modality: PSMA PET/CT | tracer: [18F]PSMA-1007 | view: axial | PET matrix: 200×200
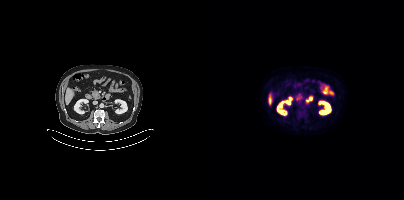
No tumor lesions annotated on this slice.